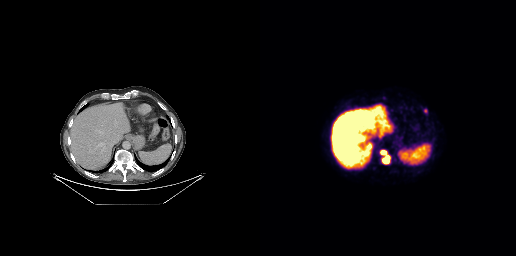
- Two-panel axial: CT | PSMA PET, 18F-PSMA tracer
- slice 160 of 263
Findings: Coordinates are pixels of the whole 516×256 image, on the PET (right) panel. PSMA-avid tumor lesion bounding box (x0, y0)-(x1, y1): (380, 150)-(390, 164). Small PSMA-avid focus (2 to 4 PET voxels across) near (center x, center y): (425, 110).